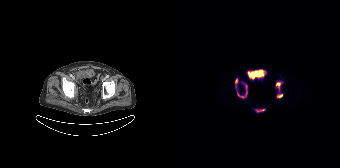
{"modality":"PSMA PET/CT","view":"axial","tracer":"[18F]PSMA-1007","image_size":[340,168],"boxes_on":"pet_panel","coord_format":"x0,y0,x1,y1","partial":true,"lesion_bboxes":[[237,84,247,98],[276,81,282,91],[256,109,265,112],[235,78,238,89],[277,93,282,98]]}